- Left: CT. Right: PSMA PET, same axial level, 18F-PSMA tracer
- slice position z = -614 mm
- PET matrix 200×200, 4.1 mm in-plane voxel size
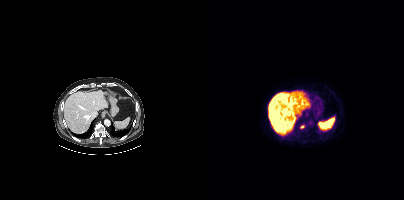
Findings: Coordinates are pixels of the whole 404×200 image, on the PET (right) panel. PSMA-avid tumor lesion bounding box (x0, y0)-(x1, y1): (300, 125)-(304, 128).